- Two-panel axial: CT | PSMA PET, [68Ga]Ga-PSMA-11 tracer
- slice 219 of 227
- PET matrix 256×256, 2.7 mm in-plane voxel size
- head region blanked for anonymization (face removed)
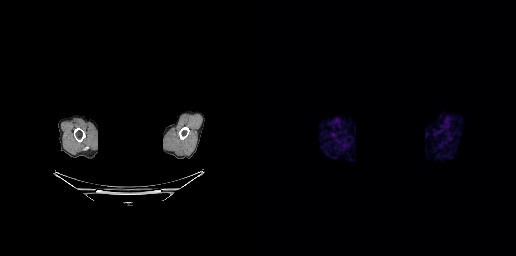
Findings: No PSMA-avid tumor lesions on this slice.